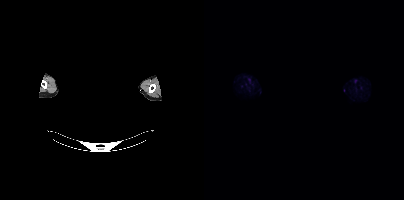
{"modality":"PSMA PET/CT","view":"axial","tracer":"[18F]PSMA-1007","image_size":[404,200],"boxes_on":"pet_panel","coord_format":"x0,y0,x1,y1","psma_avid_lesions":false,"de-identification":"head region blanked (face removed)"}